Paired axial CT (left) and PSMA PET (right), 18F-PSMA tracer. Acquired on Siemens Biograph mCT Flow 20. Slice 43 of 405.
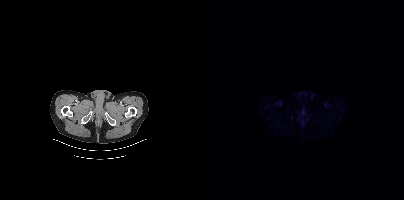
Only PSMA-avid lesion pieces thinner than 2 PET voxels on this slice (not listed).